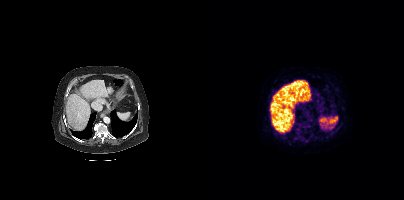
No PSMA-avid tumor lesions on this slice.